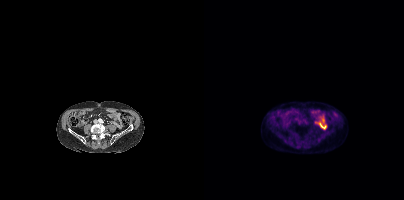
{"modality":"PSMA PET/CT","view":"axial","tracer":"[18F]PSMA-1007","image_size":[404,200],"boxes_on":"pet_panel","coord_format":"x0,y0,x1,y1","psma_avid_lesions":false}